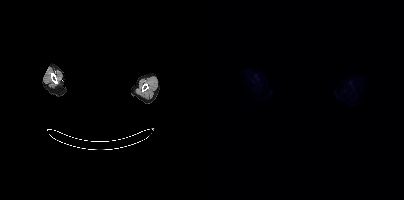
Negative for PSMA-avid disease on this slice.
Facial anatomy redacted by setting a rectangular region of the head to black.